Technique: Two-panel axial: CT | PSMA PET, 68Ga tracer.
Note: Any black rectangle over the head is a privacy mask, not anatomy.
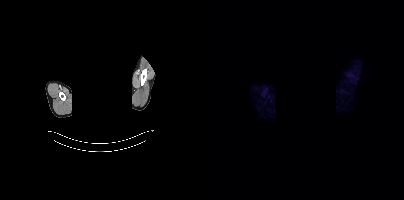
Findings: This slice has no annotated PSMA-avid lesion.